modality: PSMA PET/CT | tracer: [18F]PSMA-1007 | view: axial
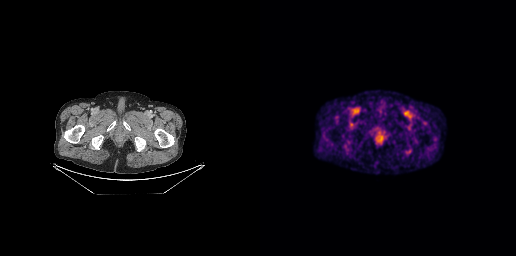
This slice has no annotated PSMA-avid lesion.